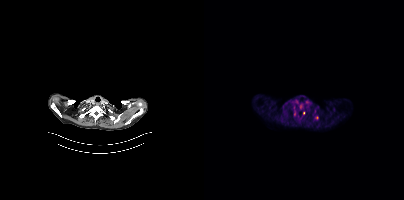
{"modality":"PSMA PET/CT","view":"axial","tracer":"[18F]PSMA-1007","image_size":[404,200],"boxes_on":"pet_panel","coord_format":"x0,y0,x1,y1","lesion_bboxes":[],"small_foci_centers":[[316,117],[303,112]]}